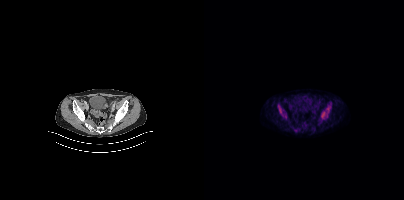
{"modality":"PSMA PET/CT","view":"axial","tracer":"18F","image_size":[404,200],"boxes_on":"pet_panel","coord_format":"x0,y0,x1,y1","lesion_bboxes":[[279,109,283,116],[321,112,324,117]],"small_foci_centers":[[328,109],[285,116]]}